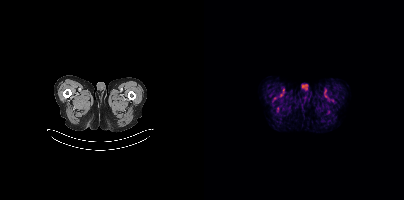
{"modality":"PSMA PET/CT","view":"axial","tracer":"18F-PSMA","image_size":[404,200],"boxes_on":"pet_panel","coord_format":"x0,y0,x1,y1","psma_avid_lesions":false}